Left: CT. Right: PSMA PET, same axial level, [18F]PSMA-1007 tracer. Acquired on Siemens Biograph mCT Flow 20. Slice position z = -1213 mm. PET matrix 200×200, 4.1 mm in-plane voxel size.
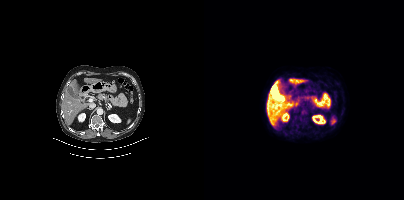
Negative for PSMA-avid disease on this slice.